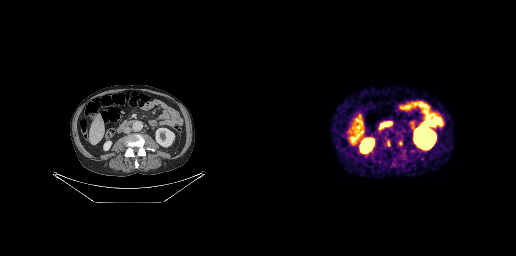
modality: PSMA PET/CT | tracer: 68Ga-PSMA | view: axial
Coordinates are pixels of the whole 516×256 image, on the PET (right) panel. PSMA-avid tumor lesion bounding boxes (x1, y1, x2, y2): x1=398 y1=141 x2=402 y2=145 | x1=388 y1=140 x2=390 y2=146.